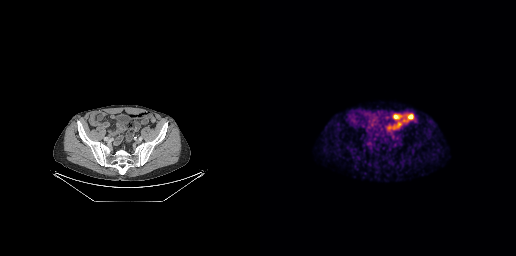
No tumor lesions annotated on this slice. Paired axial CT (left) and PSMA PET (right), 18F-PSMA tracer. Acquired on GE Discovery 690. Slice 80 of 263.